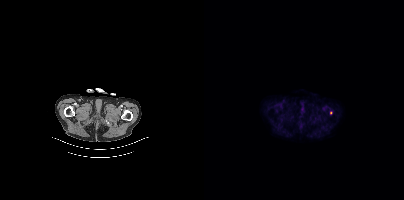
{"modality":"PSMA PET/CT","view":"axial","tracer":"18F","image_size":[404,200],"boxes_on":"pet_panel","coord_format":"x0,y0,x1,y1","lesion_bboxes":[],"small_foci_centers":[[331,112]]}